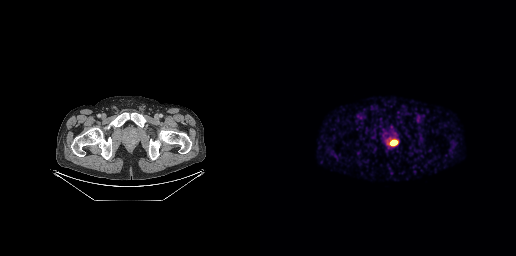
Technique: Two-panel axial: CT | PSMA PET, 68Ga tracer. acquired on GE Discovery 690.
Findings: Coordinates are pixels of the whole 516×256 image, on the PET (right) panel. PSMA-avid tumor lesion bounding box (x0,y0,x1,y1): [390,140,397,145].